Left: CT. Right: PSMA PET, same axial level, 18F-PSMA tracer. Acquired on Siemens Biograph mCT Flow 20.
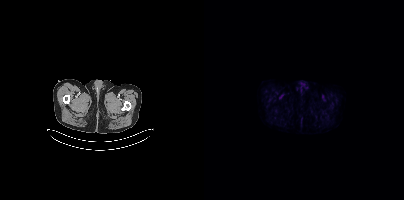
No PSMA-avid tumor lesions on this slice.